modality: PSMA PET/CT | tracer: [18F]PSMA-1007 | view: axial | PET matrix: 200×200
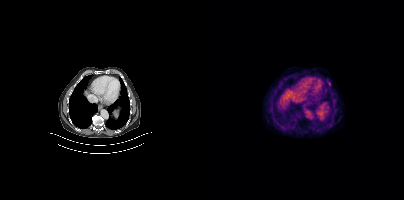
Coordinates are pixels of the whole 404×200 image, on the PET (right) panel. Small PSMA-avid focus (2 to 4 PET voxels across) near (center x, center y): (329, 83).